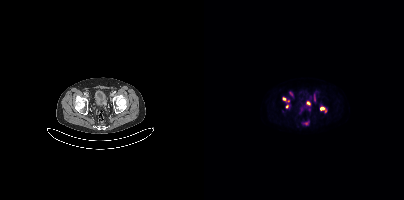
Coordinates are pixels of the whole 404×200 image, on the PET (right) panel. Small PSMA-avid foci (2 to 4 PET voxels across) near (center x, center y): (308, 103); (284, 98); (321, 108); (287, 107); (314, 97); (288, 100).